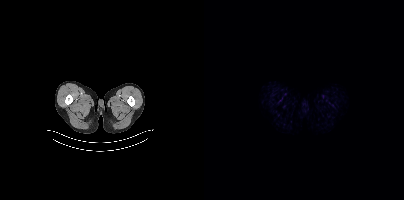
Technique: Paired axial CT (left) and PSMA PET (right), 18F-PSMA tracer. slice 12 of 377.
Findings: Negative for PSMA-avid disease on this slice.